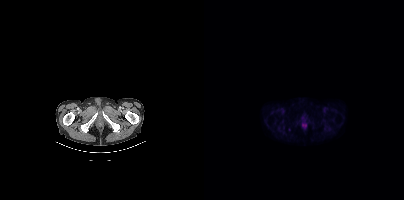
No PSMA-avid tumor lesions on this slice.